- Paired axial CT (left) and PSMA PET (right), [18F]PSMA-1007 tracer
- slice position z = -263 mm
- PET matrix 256×256, 2.7 mm in-plane voxel size
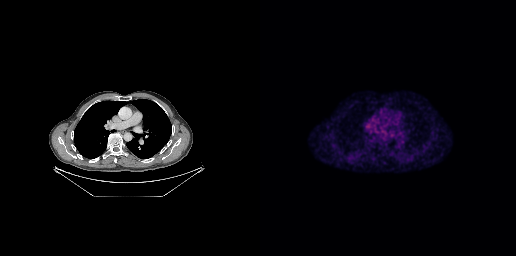
Findings: Coordinates are pixels of the whole 516×256 image, on the PET (right) panel. PSMA-avid tumor lesion bounding box (x0, y0)-(x1, y1): (365, 124)-(371, 131). Small PSMA-avid focus (2 to 4 PET voxels across) near (center x, center y): (393, 136).